Technique: Left: CT. Right: PSMA PET, same axial level, 18F-PSMA tracer. PET matrix 200×200, 4.1 mm in-plane voxel size.
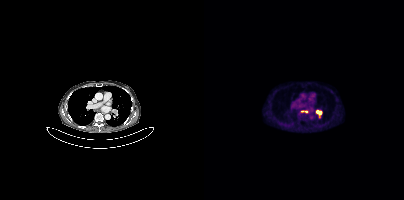
Findings: Coordinates are pixels of the whole 404×200 image, on the PET (right) panel. PSMA-avid tumor lesion bounding boxes (x1, y1, x2, y2): x1=316 y1=110 x2=322 y2=117 / x1=301 y1=110 x2=308 y2=112.